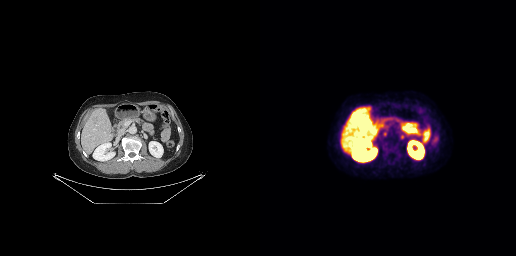
modality: PSMA PET/CT | tracer: 18F-PSMA | view: axial | PET matrix: 256×256
Coordinates are pixels of the whole 516×256 image, on the PET (right) panel. (showing 1 of 2 foci) Small PSMA-avid focus (2 to 4 PET voxels across) near (center x, center y): (402, 137).